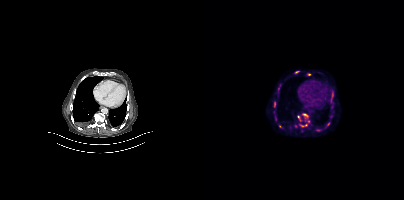
{"modality":"PSMA PET/CT","view":"axial","tracer":"18F","image_size":[404,200],"boxes_on":"pet_panel","coord_format":"x0,y0,x1,y1","partial":true,"lesion_bboxes":[[299,121,309,127],[302,113,308,118],[295,71,299,73],[274,102,275,107],[297,115,300,120]],"small_foci_centers":[[308,74],[328,123],[332,96],[279,126]]}